modality: PSMA PET/CT | tracer: [18F]PSMA-1007 | view: axial | PET matrix: 200×200
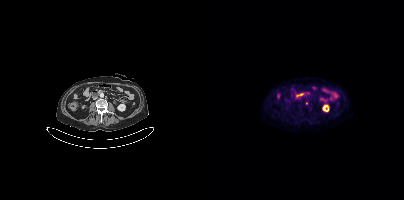
Coordinates are pixels of the whole 404×200 image, on the PET (right) panel. Small PSMA-avid focus (2 to 4 PET voxels across) near (center x, center y): (306, 103).